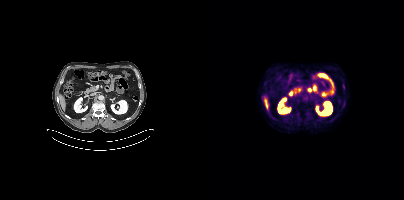
No PSMA-avid tumor lesions on this slice.